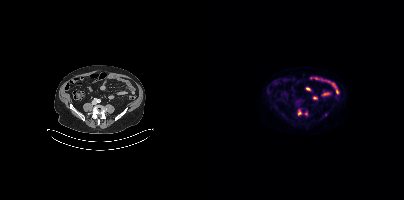
Technique: Left: CT. Right: PSMA PET, same axial level, 18F-PSMA tracer.
Findings: Coordinates are pixels of the whole 404×200 image, on the PET (right) panel. PSMA-avid tumor lesion bounding box (x0, y0)-(x1, y1): (298, 109)-(301, 115). Small PSMA-avid foci (2 to 4 PET voxels across) near (center x, center y): (326, 114) / (306, 113).